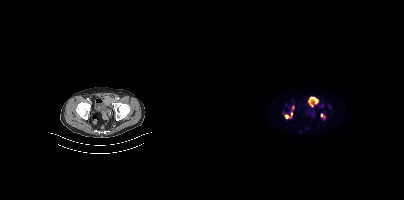
Coordinates are pixels of the whole 404×200 image, on the PET (right) panel. PSMA-avid tumor lesion bounding boxes (x0, y0)-(x1, y1): (308, 97)-(317, 107); (291, 106)-(294, 115); (321, 114)-(324, 118). Small PSMA-avid focus (2 to 4 PET voxels across) near (center x, center y): (286, 116).